- Paired axial CT (left) and PSMA PET (right), 18F tracer
- PET matrix 200×200, 4.1 mm in-plane voxel size
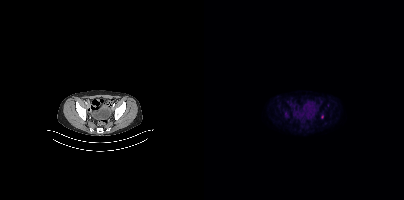
Findings: Only PSMA-avid lesion pieces thinner than 2 PET voxels on this slice (not listed).